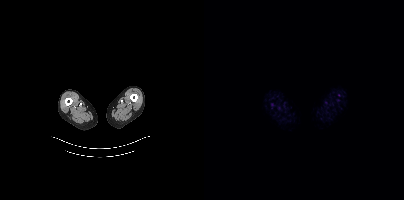
This slice has no annotated PSMA-avid lesion.